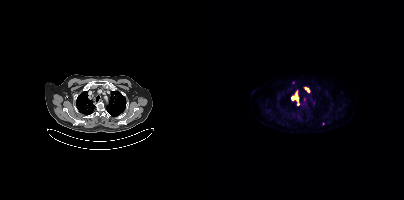
Coordinates are pixels of the whole 404×200 image, on the PET (right) panel. (showing 3 of 4 foci) PSMA-avid tumor lesion bounding boxes (x0, y0)-(x1, y1): (292, 92)-(299, 105) / (305, 88)-(309, 91). Small PSMA-avid focus (2 to 4 PET voxels across) near (center x, center y): (293, 82).